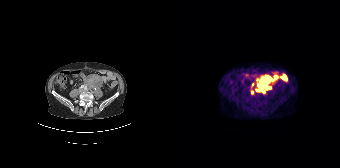
{"modality":"PSMA PET/CT","view":"axial","tracer":"68Ga","image_size":[340,168],"boxes_on":"pet_panel","coord_format":"x0,y0,x1,y1","lesion_bboxes":[[257,75,273,93]],"small_foci_centers":[[252,92],[252,84]]}